- Paired axial CT (left) and PSMA PET (right), 18F tracer
- acquired on GE Discovery 690
- PET matrix 256×256, 2.7 mm in-plane voxel size
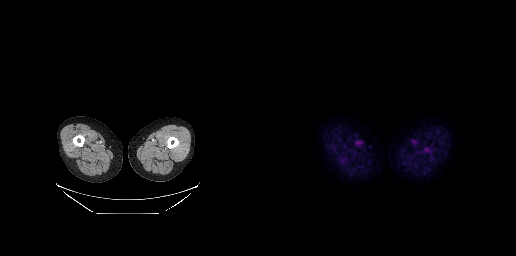
Findings: No tumor lesions annotated on this slice.